Two-panel axial: CT | PSMA PET, 18F-PSMA tracer. Acquired on Siemens Biograph mCT Flow 20.
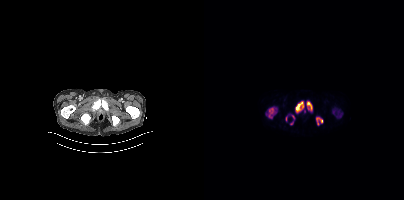
Coordinates are pixels of the whole 404×200 image, on the PET (right) panel. PSMA-avid tumor lesion bounding boxes (partial; 3 more foci not listed):
| # | x0 | y0 | x1 | y1 |
|---|---|---|---|---|
| 1 | 295 | 101 | 303 | 112 |
| 2 | 268 | 107 | 276 | 118 |
| 3 | 307 | 102 | 312 | 110 |
| 4 | 316 | 117 | 322 | 122 |
Small PSMA-avid focus (2 to 4 PET voxels across) near (center x, center y): (291, 123).